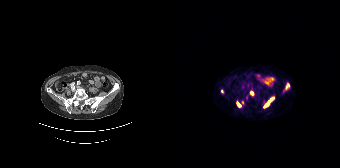
{"modality":"PSMA PET/CT","view":"axial","tracer":"[68Ga]Ga-PSMA-11","image_size":[340,168],"boxes_on":"pet_panel","coord_format":"x0,y0,x1,y1","lesion_bboxes":[[263,97,274,107],[237,102,241,107],[285,84,289,89],[250,91,253,95]],"small_foci_centers":[[222,91],[242,102]]}